Left: CT. Right: PSMA PET, same axial level, 18F-PSMA tracer. Acquired on Siemens Biograph mCT Flow 20. Slice position z = -1155 mm. PET matrix 200×200, 4.1 mm in-plane voxel size.
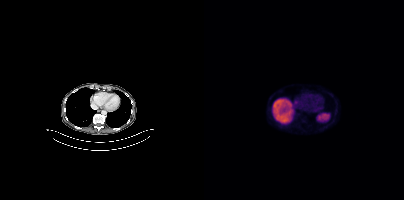
This slice has no annotated PSMA-avid lesion.